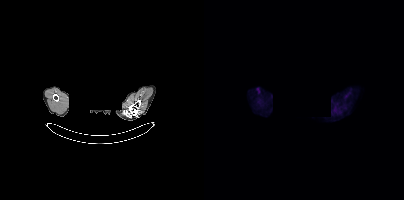
Negative for PSMA-avid disease on this slice. Head region blanked for anonymization (face removed). Left: CT. Right: PSMA PET, same axial level, 18F-PSMA tracer.